- Paired axial CT (left) and PSMA PET (right), 18F tracer
- PET matrix 200×200, 4.1 mm in-plane voxel size
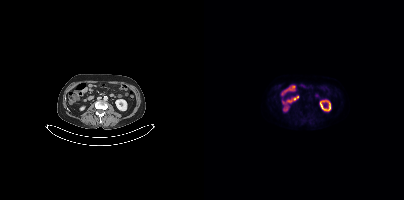
Findings: No tumor lesions annotated on this slice.